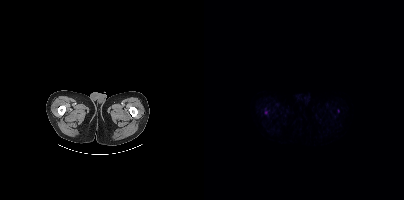
Technique: Two-panel axial: CT | PSMA PET, 18F tracer. acquired on Siemens Biograph mCT Flow 20.
Findings: Coordinates are pixels of the whole 404×200 image, on the PET (right) panel. Small PSMA-avid focus (2 to 4 PET voxels across) near (center x, center y): (266, 112).